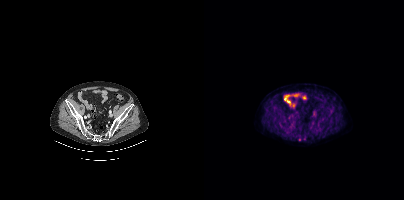
modality: PSMA PET/CT | tracer: 18F-PSMA | view: axial | PET matrix: 200×200
Coordinates are pixels of the whole 404×200 image, on the PET (right) panel. Small PSMA-avid focus (2 to 4 PET voxels across) near (center x, center y): (299, 139).